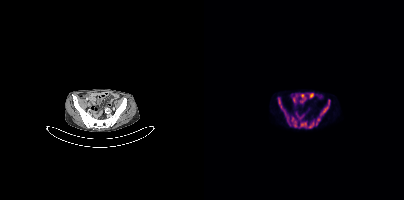
Paired axial CT (left) and PSMA PET (right), 18F tracer. Slice 88 of 354. Coordinates are pixels of the whole 404×200 image, on the PET (right) panel. PSMA-avid tumor lesion bounding boxes (x0, y0)-(x1, y1): (278, 98)-(290, 125); (321, 99)-(330, 114); (291, 117)-(297, 127); (300, 122)-(306, 127); (308, 122)-(314, 128); (316, 118)-(320, 125).